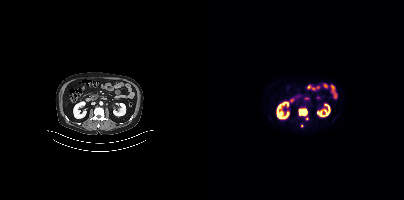
Technique: Paired axial CT (left) and PSMA PET (right), 18F tracer. acquired on Siemens Biograph mCT Flow 20. slice position z = -532 mm. PET matrix 200×200, 4.1 mm in-plane voxel size.
Findings: Coordinates are pixels of the whole 404×200 image, on the PET (right) panel. PSMA-avid tumor lesion bounding box (x0, y0)-(x1, y1): (298, 108)-(307, 115). Small PSMA-avid foci (2 to 4 PET voxels across) near (center x, center y): (307, 118); (301, 125).